Paired axial CT (left) and PSMA PET (right), 18F tracer. Acquired on GE Discovery 690.
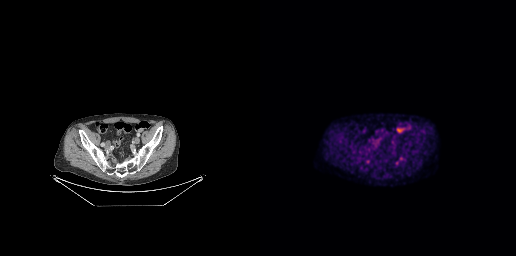
Coordinates are pixels of the whole 516×256 image, on the PET (right) panel. Small PSMA-avid foci (2 to 4 PET voxels across) near (center x, center y): (401, 158) / (396, 162).